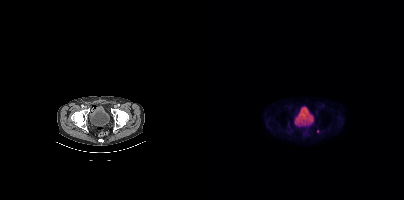
{"image_size":[404,200],"boxes_on":"pet_panel","coord_format":"x0,y0,x1,y1","lesion_bboxes":[],"small_foci_centers":[[317,131]],"modality":"PSMA PET/CT","view":"axial","tracer":"[18F]PSMA-1007"}